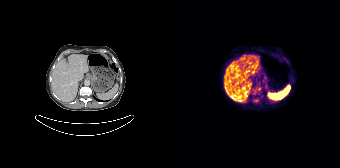
Only PSMA-avid lesion pieces thinner than 2 PET voxels on this slice (not listed).